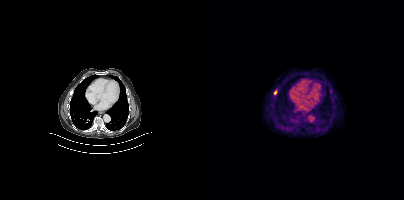
modality: PSMA PET/CT | tracer: 18F | view: axial | PET matrix: 200×200
Coordinates are pixels of the whole 404×200 image, on the PET (right) panel. PSMA-avid tumor lesion bounding box (x1, y1, x2, y2): x1=273 y1=90 x2=277 y2=94.